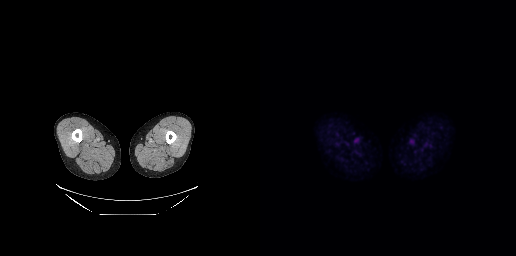
modality: PSMA PET/CT | tracer: [18F]PSMA-1007 | view: axial | PET matrix: 256×256
No PSMA-avid tumor lesions on this slice.